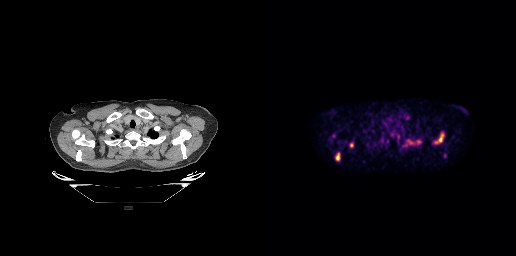
Coordinates are pixels of the whole 516×256 image, on the PET (right) panel. (showing 8 of 10 foci) PSMA-avid tumor lesion bounding boxes (x1, y1, x2, y2): x1=433 y1=132 x2=444 y2=144 / x1=335 y1=152 x2=340 y2=161 / x1=349 y1=142 x2=353 y2=147 / x1=417 y1=141 x2=421 y2=144 / x1=408 y1=140 x2=412 y2=143. Small PSMA-avid foci (2 to 4 PET voxels across) near (center x, center y): (382, 140) / (407, 117) / (333, 135).